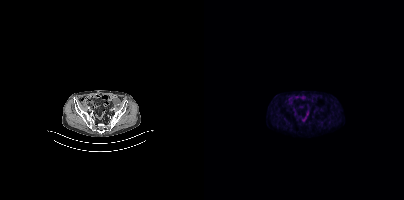
No tumor lesions annotated on this slice. Paired axial CT (left) and PSMA PET (right), 18F-PSMA tracer. Acquired on Siemens Biograph mCT Flow 20. PET matrix 200×200, 4.1 mm in-plane voxel size.